modality: PSMA PET/CT | tracer: [68Ga]Ga-PSMA-11 | view: axial
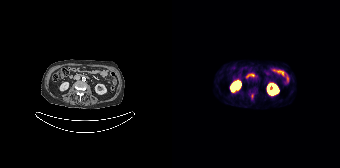
Only PSMA-avid lesion pieces thinner than 2 PET voxels on this slice (not listed).